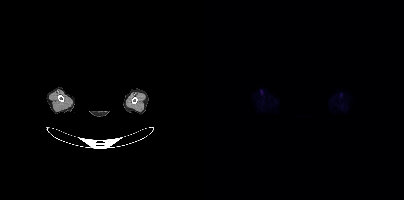
Left: CT. Right: PSMA PET, same axial level, 18F-PSMA tracer. Slice position z = -216 mm. PET matrix 200×200, 4.1 mm in-plane voxel size. Any black rectangle over the head is a privacy mask, not anatomy. Negative for PSMA-avid disease on this slice.